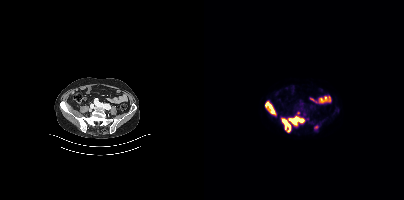
{"image_size":[404,200],"boxes_on":"pet_panel","coord_format":"x0,y0,x1,y1","partial":true,"lesion_bboxes":[[288,116,304,125],[265,101,275,114],[282,118,290,131]],"modality":"PSMA PET/CT","view":"axial","tracer":"[18F]PSMA-1007"}